Paired axial CT (left) and PSMA PET (right), 68Ga-PSMA tracer. Acquired on GE Discovery 690. Slice 86 of 263. PET matrix 256×256, 2.7 mm in-plane voxel size.
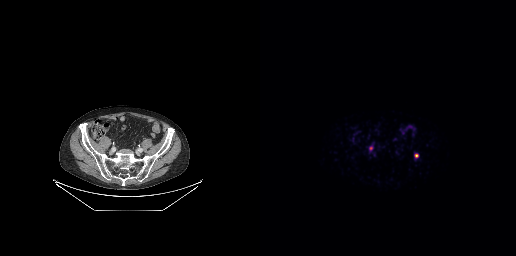
Coordinates are pixels of the whole 516×256 image, on the PET (right) panel. Small PSMA-avid focus (2 to 4 PET voxels across) near (center x, center y): (416, 155).